modality: PSMA PET/CT | tracer: 18F | view: axial
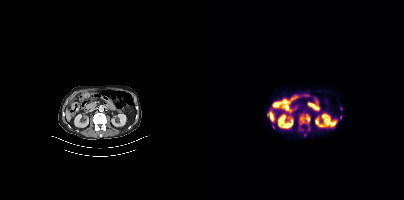
Coordinates are pixels of the whole 404×200 image, on the PET (right) panel. (showing 2 of 4 foci) PSMA-avid tumor lesion bounding box (x0, y0)-(x1, y1): (299, 114)-(310, 125). Small PSMA-avid focus (2 to 4 PET voxels across) near (center x, center y): (340, 117).